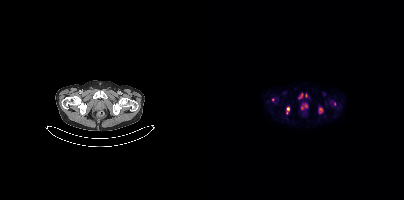
Coordinates are pixels of the whole 404×200 image, on the PET (right) panel. PSMA-avid tumor lesion bounding boxes (x0,y0,x1,y1): [286,107,289,114]; [319,108,322,113]; [298,93,303,98]. Small PSMA-avid foci (2 to 4 PET voxels across) near (center x, center y): (306, 95); (272, 99).